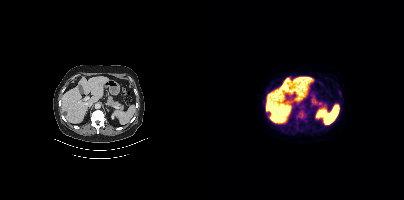
Left: CT. Right: PSMA PET, same axial level, [18F]PSMA-1007 tracer. Acquired on Siemens Biograph mCT Flow 20. PET matrix 200×200, 4.1 mm in-plane voxel size.
Coordinates are pixels of the whole 404×200 image, on the PET (right) panel. PSMA-avid tumor lesion bounding boxes:
| # | x0 | y0 | x1 | y1 |
|---|---|---|---|---|
| 1 | 295 | 110 | 309 | 126 |
Small PSMA-avid focus (2 to 4 PET voxels across) near (center x, center y): (339, 92).